- Paired axial CT (left) and PSMA PET (right), [18F]PSMA-1007 tracer
- slice position z = -632 mm
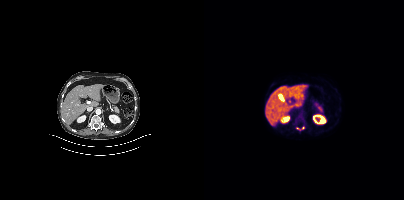
Findings: Coordinates are pixels of the whole 404×200 image, on the PET (right) panel. (showing 1 of 2 foci) Small PSMA-avid focus (2 to 4 PET voxels across) near (center x, center y): (303, 127).